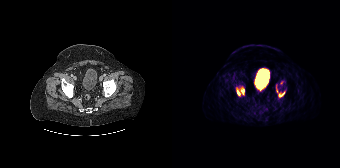
- Left: CT. Right: PSMA PET, same axial level, 68Ga-PSMA tracer
- acquired on Siemens Biograph 64-4R TruePoint
- slice position z = -1438 mm
- PET matrix 168×168, 4.1 mm in-plane voxel size
Findings: Coordinates are pixels of the whole 340×168 image, on the PET (right) panel. (showing 3 of 4 foci) PSMA-avid tumor lesion bounding boxes (x0, y0)-(x1, y1): (236, 86)-(244, 96) | (279, 92)-(284, 96). Small PSMA-avid focus (2 to 4 PET voxels across) near (center x, center y): (260, 89).